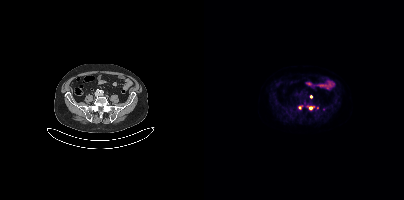
{"modality":"PSMA PET/CT","view":"axial","tracer":"[18F]PSMA-1007","image_size":[404,200],"boxes_on":"pet_panel","coord_format":"x0,y0,x1,y1","partial":true,"lesion_bboxes":[],"small_foci_centers":[[310,108]]}